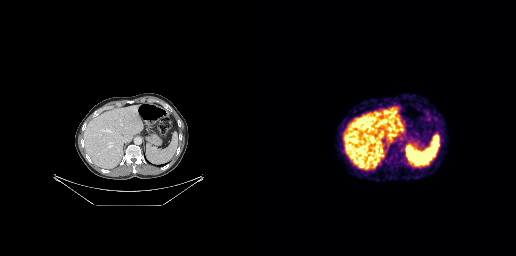
- Paired axial CT (left) and PSMA PET (right), 68Ga-PSMA tracer
- acquired on GE Discovery 690
- slice position z = -597 mm
- PET matrix 256×256, 2.7 mm in-plane voxel size
Findings: Only PSMA-avid lesion pieces thinner than 2 PET voxels on this slice (not listed).